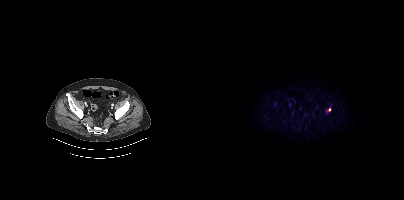
Coordinates are pixels of the whole 404×200 image, on the PET (right) panel. Small PSMA-avid foci (2 to 4 PET voxels across) near (center x, center y): (329, 109) (326, 110).